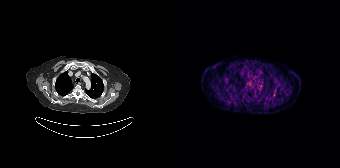
Technique: Paired axial CT (left) and PSMA PET (right), 68Ga tracer. slice position z = -756 mm.
Findings: Only PSMA-avid lesion pieces thinner than 2 PET voxels on this slice (not listed).